Paired axial CT (left) and PSMA PET (right), [18F]PSMA-1007 tracer. PET matrix 200×200, 4.1 mm in-plane voxel size.
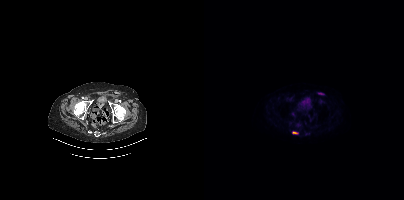
Coordinates are pixels of the whole 404×200 image, on the PET (right) panel. (showing 1 of 2 foci) PSMA-avid tumor lesion bounding box (x0, y0)-(x1, y1): (292, 131)-(298, 134).